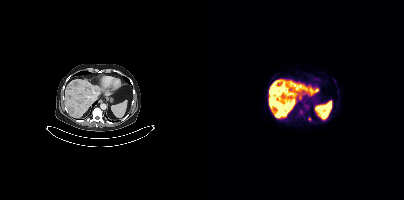
Left: CT. Right: PSMA PET, same axial level, 18F tracer. Slice position z = -1175 mm. PET matrix 200×200, 4.1 mm in-plane voxel size. Coordinates are pixels of the whole 404×200 image, on the PET (right) panel. PSMA-avid tumor lesion bounding boxes (x0,y0,x1,y1): [276,82,281,87], [269,90,275,94], [277,111,281,115], [299,110,303,113]. Small PSMA-avid focus (2 to 4 PET voxels across) near (center x, center y): (309, 118).